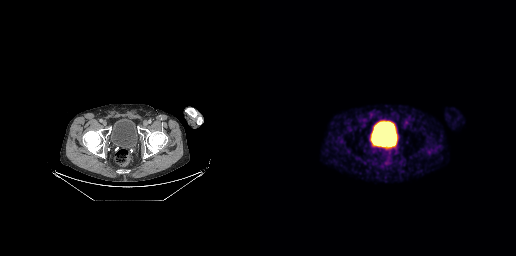
modality: PSMA PET/CT | tracer: [68Ga]Ga-PSMA-11 | view: axial
No tumor lesions annotated on this slice.